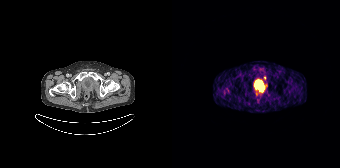
modality: PSMA PET/CT | tracer: [68Ga]Ga-PSMA-11 | view: axial | PET matrix: 168×168
Coordinates are pixels of the whole 340×168 image, on the PET (right) panel. (showing 2 of 3 foci) PSMA-avid tumor lesion bounding box (x0, y0)-(x1, y1): (262, 86)-(264, 90). Small PSMA-avid focus (2 to 4 PET voxels across) near (center x, center y): (264, 78).